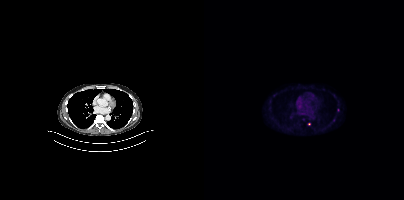
Findings: Coordinates are pixels of the whole 404×200 image, on the PET (right) panel. Small PSMA-avid focus (2 to 4 PET voxels across) near (center x, center y): (309, 123).
- Paired axial CT (left) and PSMA PET (right), 18F tracer